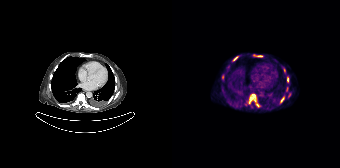
{"image_size":[340,168],"boxes_on":"pet_panel","coord_format":"x0,y0,x1,y1","partial":true,"lesion_bboxes":[[248,93,260,107],[233,56,238,60],[257,55,262,56],[287,77,288,81]],"small_foci_centers":[[284,69],[223,76],[283,98],[280,101]],"modality":"PSMA PET/CT","view":"axial","tracer":"68Ga"}